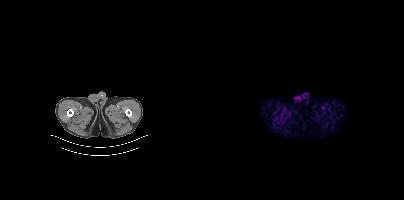
{"image_size":[404,200],"boxes_on":"pet_panel","coord_format":"x0,y0,x1,y1","psma_avid_lesions":false,"modality":"PSMA PET/CT","view":"axial","tracer":"[18F]PSMA-1007"}